Technique: Paired axial CT (left) and PSMA PET (right), [18F]PSMA-1007 tracer. slice position z = -130 mm. PET matrix 256×256, 2.7 mm in-plane voxel size.
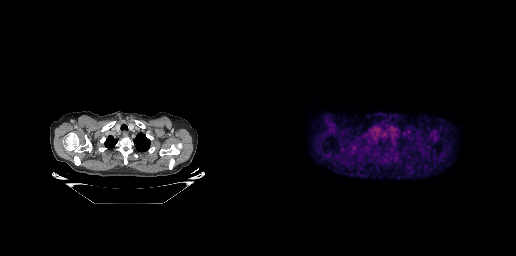
Findings: Negative for PSMA-avid disease on this slice.